- Left: CT. Right: PSMA PET, same axial level, 18F tracer
- slice position z = -279 mm
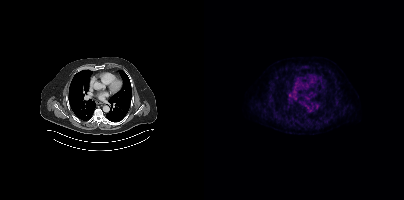
Findings: No tumor lesions annotated on this slice.